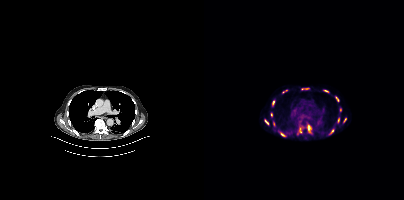
Technique: Paired axial CT (left) and PSMA PET (right), 18F tracer. slice position z = -392 mm.
Findings: Coordinates are pixels of the whole 404×200 image, on the PET (right) panel. (showing 13 of 15 foci) PSMA-avid tumor lesion bounding boxes (x1, y1, x2, y2): x1=307 y1=124 x2=311 y2=132 / x1=301 y1=87 x2=309 y2=90 / x1=299 y1=127 x2=301 y2=133 / x1=335 y1=96 x2=339 y2=101 / x1=264 y1=119 x2=268 y2=124 / x1=272 y1=100 x2=274 y2=105 / x1=337 y1=117 x2=339 y2=122 / x1=329 y1=129 x2=333 y2=134 / x1=281 y1=133 x2=285 y2=136 / x1=323 y1=90 x2=328 y2=92 / x1=344 y1=118 x2=346 y2=122. Small PSMA-avid foci (2 to 4 PET voxels across) near (center x, center y): (340, 109) / (271, 114).